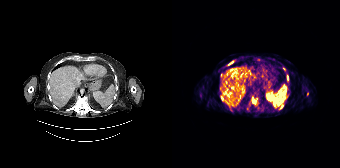
{"modality":"PSMA PET/CT","view":"axial","tracer":"[68Ga]Ga-PSMA-11","image_size":[340,168],"boxes_on":"pet_panel","coord_format":"x0,y0,x1,y1","lesion_bboxes":[[252,97,255,103],[229,60,234,64],[221,96,223,100],[287,75,288,80],[279,105,283,109]],"small_foci_centers":[[285,98],[307,94],[283,68]]}